modality: PSMA PET/CT | tracer: 18F-PSMA | view: axial | PET matrix: 200×200
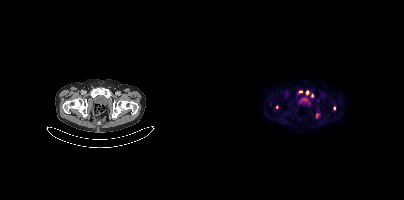
Coordinates are pixels of the whole 404×200 image, on the PET (right) panel. PSMA-avid tumor lesion bounding boxes (x1, y1, x2, y2): x1=305 y1=91 x2=308 y2=95; x1=333 y1=106 x2=335 y2=110. Small PSMA-avid foci (2 to 4 PET voxels across) near (center x, center y): (277, 107); (300, 91); (316, 115); (312, 95).